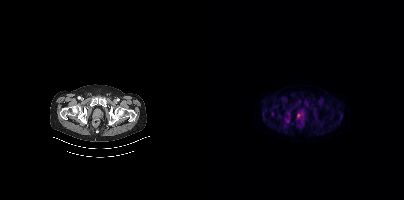
Findings: Coordinates are pixels of the whole 404×200 image, on the PET (right) panel. Small PSMA-avid focus (2 to 4 PET voxels across) near (center x, center y): (298, 115).
- Left: CT. Right: PSMA PET, same axial level, 18F tracer
- slice position z = -91 mm